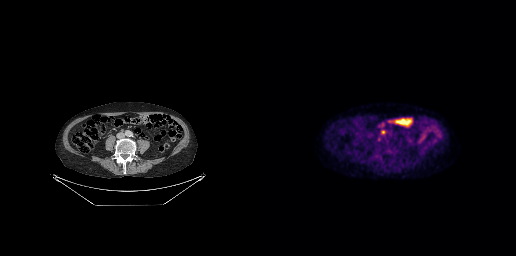
Findings: Coordinates are pixels of the whole 516×256 image, on the PET (right) panel. PSMA-avid tumor lesion bounding box (x0, y0)-(x1, y1): (381, 130)-(385, 134).
Technique: Paired axial CT (left) and PSMA PET (right), 18F tracer. PET matrix 256×256, 2.7 mm in-plane voxel size.